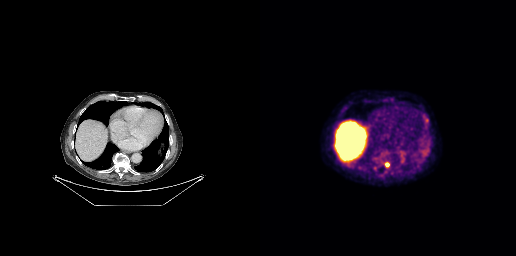
Findings: Coordinates are pixels of the whole 516×256 image, on the PET (right) panel. PSMA-avid tumor lesion bounding boxes (x0, y0)-(x1, y1): (424, 117)-(429, 125) | (385, 162)-(389, 166) | (374, 158)-(380, 162).
- Paired axial CT (left) and PSMA PET (right), 18F tracer
- PET matrix 256×256, 2.7 mm in-plane voxel size